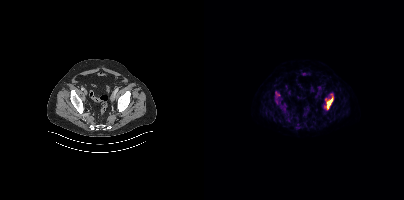
{"image_size":[404,200],"boxes_on":"pet_panel","coord_format":"x0,y0,x1,y1","lesion_bboxes":[[325,94,333,109]],"small_foci_centers":[[278,94]],"modality":"PSMA PET/CT","view":"axial","tracer":"18F"}